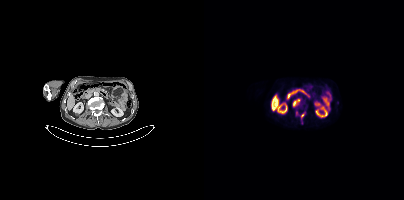
Paired axial CT (left) and PSMA PET (right), 18F-PSMA tracer. Acquired on Siemens Biograph mCT Flow 20. Slice 182 of 409. PET matrix 200×200, 4.1 mm in-plane voxel size. Coordinates are pixels of the whole 404×200 image, on the PET (right) panel. PSMA-avid tumor lesion bounding box (x0,y0,x1,y1): [293,99,299,107]. Small PSMA-avid foci (2 to 4 PET voxels across) near (center x, center y): (296, 112); (302, 115).